modality: PSMA PET/CT | tracer: 18F-PSMA | view: axial | PET matrix: 200×200
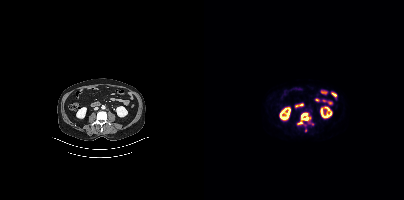
Coordinates are pixels of the whole 404×200 image, on the PET (right) panel. PSMA-avid tumor lesion bounding box (x1, y1, x2, y2): x1=297 y1=113 x2=310 y2=124.